Two-panel axial: CT | PSMA PET, [18F]PSMA-1007 tracer. Slice 153 of 401. PET matrix 200×200, 4.1 mm in-plane voxel size.
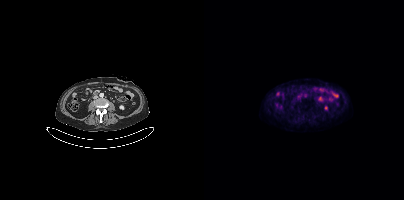
No PSMA-avid tumor lesions on this slice.